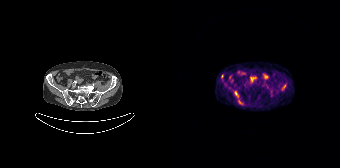
Coordinates are pixels of the whole 340×168 image, on the PET (right) panel. PSMA-avid tumor lesion bounding boxes (partial; 2 more foci not listed):
| # | x0 | y0 | x1 | y1 |
|---|---|---|---|---|
| 1 | 281 | 85 | 285 | 90 |
| 2 | 234 | 91 | 238 | 96 |
Small PSMA-avid focus (2 to 4 PET voxels across) near (center x, center y): (239, 101).
Left: CT. Right: PSMA PET, same axial level, 68Ga tracer. Acquired on Siemens Biograph 64-4R TruePoint. PET matrix 168×168, 4.1 mm in-plane voxel size.